Technique: Left: CT. Right: PSMA PET, same axial level, 68Ga tracer.
Note: An anonymization step blacked out a rectangle over the head in this scan.
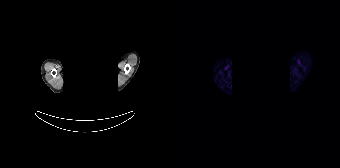
Findings: No tumor lesions annotated on this slice.